- Paired axial CT (left) and PSMA PET (right), [18F]PSMA-1007 tracer
- acquired on Siemens Biograph mCT Flow 20
- slice 388 of 429
- the head region is masked for de-identification
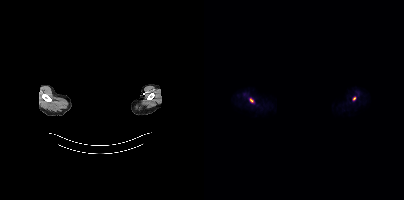
Findings: Coordinates are pixels of the whole 404×200 image, on the PET (right) panel. Small PSMA-avid foci (2 to 4 PET voxels across) near (center x, center y): (251, 100) / (354, 98).